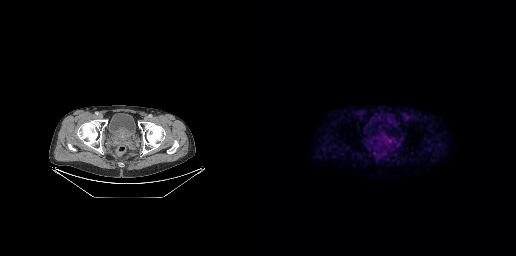
Coordinates are pixels of the whole 516×256 image, on the PET (right) panel. (showing 1 of 2 foci) PSMA-avid tumor lesion bounding box (x1, y1, x2, y2): x1=383 y1=134 x2=387 y2=142.
modality: PSMA PET/CT | tracer: [18F]PSMA-1007 | view: axial